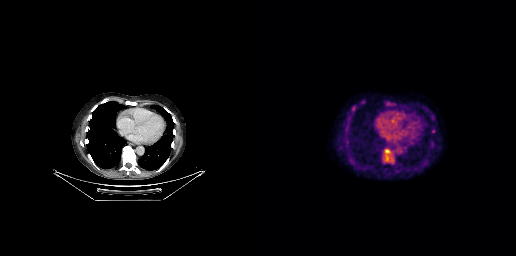
Left: CT. Right: PSMA PET, same axial level, 18F tracer. Slice 198 of 299.
Coordinates are pixels of the whole 516×256 image, on the PET (right) panel. PSMA-avid tumor lesion bounding boxes:
| # | x0 | y0 | x1 | y1 |
|---|---|---|---|---|
| 1 | 382 | 157 | 386 | 162 |
Small PSMA-avid focus (2 to 4 PET voxels across) near (center x, center y): (387, 151).